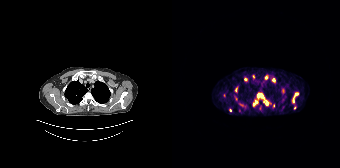
{"modality":"PSMA PET/CT","view":"axial","tracer":"68Ga-PSMA","image_size":[340,168],"boxes_on":"pet_panel","coord_format":"x0,y0,x1,y1","partial":true,"lesion_bboxes":[[257,93,271,105],[292,92,298,103],[253,100,257,105],[235,87,237,91]],"small_foci_centers":[[273,79],[266,77],[253,76],[245,79],[273,105],[294,108],[230,110],[241,104]]}